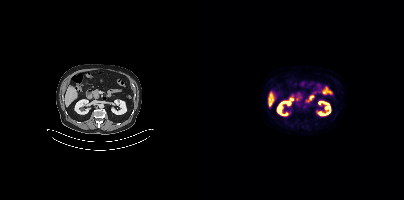
This slice has no annotated PSMA-avid lesion.
modality: PSMA PET/CT | tracer: 18F | view: axial